Paired axial CT (left) and PSMA PET (right), 18F tracer. Acquired on Siemens Biograph mCT Flow 20. Slice 214 of 421.
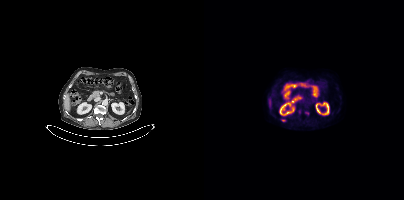
Coordinates are pixels of the whole 404×200 image, on the PET (right) panel. Small PSMA-avid focus (2 to 4 PET voxels across) near (center x, center y): (283, 120).